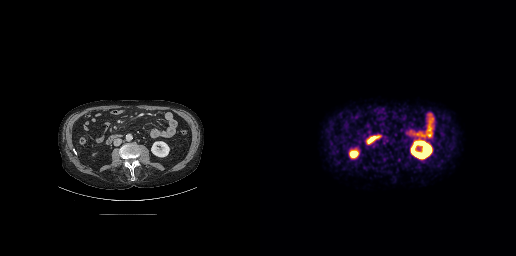
No tumor lesions annotated on this slice. Paired axial CT (left) and PSMA PET (right), 18F-PSMA tracer.